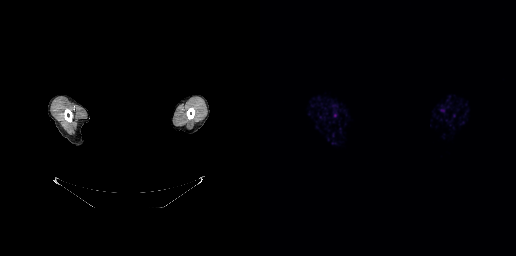
{"modality":"PSMA PET/CT","view":"axial","tracer":"[68Ga]Ga-PSMA-11","image_size":[516,256],"boxes_on":"pet_panel","coord_format":"x0,y0,x1,y1","deidentification":"facial region redacted","psma_avid_lesions":false}